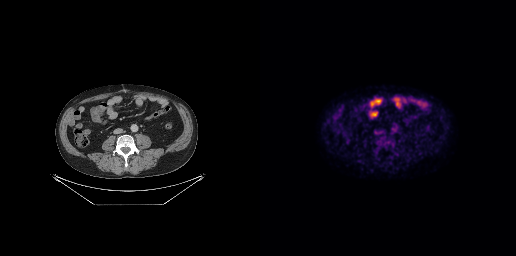
Findings: Negative for PSMA-avid disease on this slice.
Technique: Two-panel axial: CT | PSMA PET, 18F tracer. slice 114 of 263. PET matrix 256×256, 2.7 mm in-plane voxel size.